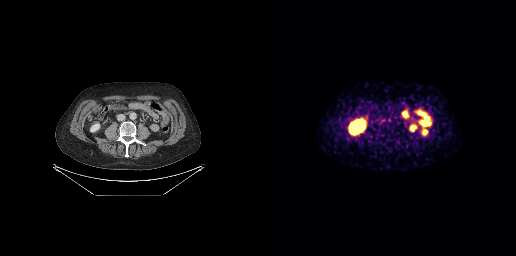
{"modality":"PSMA PET/CT","view":"axial","tracer":"[68Ga]Ga-PSMA-11","image_size":[516,256],"boxes_on":"pet_panel","coord_format":"x0,y0,x1,y1","psma_avid_lesions":false}